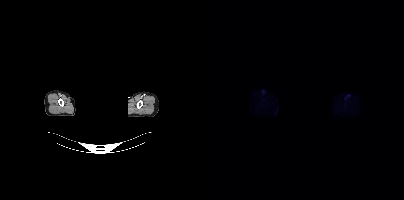
Technique: Paired axial CT (left) and PSMA PET (right), [18F]PSMA-1007 tracer. slice 384 of 421.
Note: Face de-identified by blanking a block of the head.
Findings: This slice has no annotated PSMA-avid lesion.